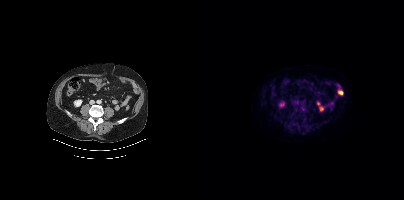
Findings: No tumor lesions annotated on this slice.
- Left: CT. Right: PSMA PET, same axial level, 18F-PSMA tracer
- acquired on Siemens Biograph mCT Flow 20
- slice 165 of 462